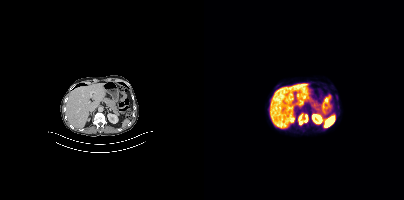
{"modality":"PSMA PET/CT","view":"axial","tracer":"18F-PSMA","image_size":[404,200],"boxes_on":"pet_panel","coord_format":"x0,y0,x1,y1","lesion_bboxes":[[298,114,308,124]]}